Technique: Two-panel axial: CT | PSMA PET, [68Ga]Ga-PSMA-11 tracer. slice 22 of 263.
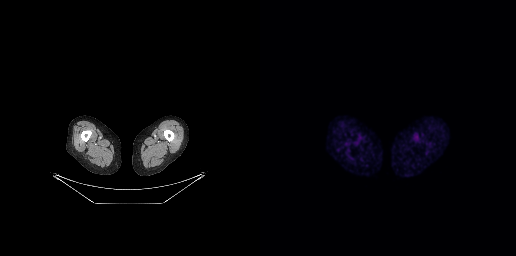
Findings: Negative for PSMA-avid disease on this slice.